Paired axial CT (left) and PSMA PET (right), 18F-PSMA tracer. Slice 65 of 405. PET matrix 200×200, 4.1 mm in-plane voxel size.
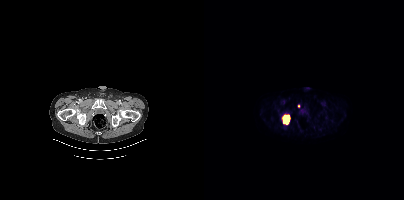
Coordinates are pixels of the whole 404×200 image, on the PET (right) panel. (showing 1 of 2 foci) PSMA-avid tumor lesion bounding box (x0,y0,x1,y1): [283,114,289,123].